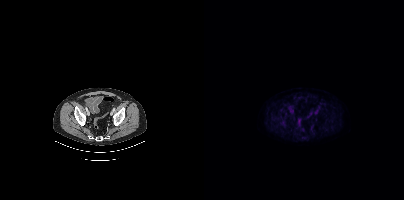
No tumor lesions annotated on this slice. Paired axial CT (left) and PSMA PET (right), 18F-PSMA tracer. Slice 94 of 417. PET matrix 200×200, 4.1 mm in-plane voxel size.